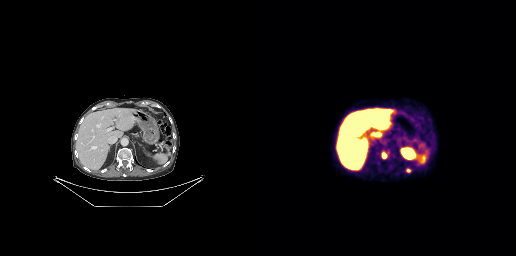
modality: PSMA PET/CT | tracer: [18F]PSMA-1007 | view: axial | PET matrix: 256×256
Coordinates are pixels of the whole 516×256 image, on the PET (right) panel. PSMA-avid tumor lesion bounding boxes (x0, y0)-(x1, y1): (382, 153)-(386, 158); (406, 168)-(411, 172).